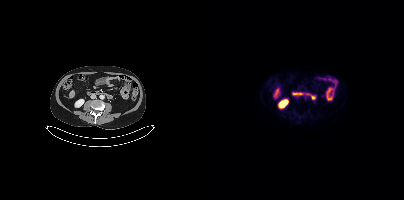
modality: PSMA PET/CT | tracer: 18F | view: axial
Negative for PSMA-avid disease on this slice.